Left: CT. Right: PSMA PET, same axial level, [18F]PSMA-1007 tracer. Acquired on Siemens Biograph mCT Flow 20.
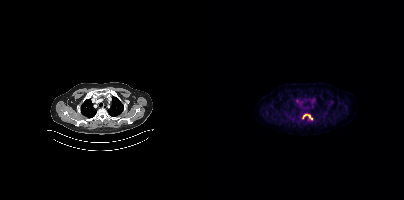
Coordinates are pixels of the whole 404×200 image, on the PET (right) panel. PSMA-avid tumor lesion bounding boxes (x0,y0,x1,y1): [299,114,306,118] [308,115,312,120].